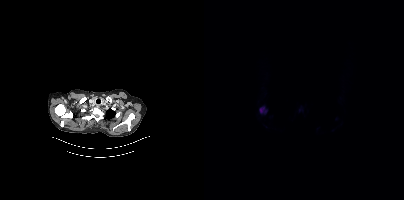
Coordinates are pixels of the whole 404×200 image, on the PET (right) panel. PSMA-avid tumor lesion bounding box (x0,y0,x1,y1): [259,107,266,113]. Small PSMA-avid focus (2 to 4 PET voxels across) near (center x, center y): (299, 110).